A rectangle over the head was blacked out to remove identifiable facial features. Two-panel axial: CT | PSMA PET, 18F tracer.
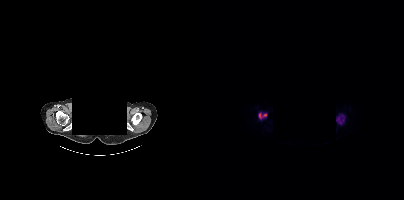
Coordinates are pixels of the whole 404×200 image, on the PET (right) panel. PSMA-avid tumor lesion bounding boxes (x0,y0,x1,y1): [336,115,344,124] [258,112,267,119].